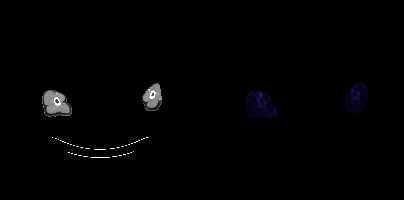
{"modality":"PSMA PET/CT","view":"axial","tracer":"[18F]PSMA-1007","image_size":[404,200],"boxes_on":"pet_panel","coord_format":"x0,y0,x1,y1","deidentification":"privacy mask over head","psma_avid_lesions":false}